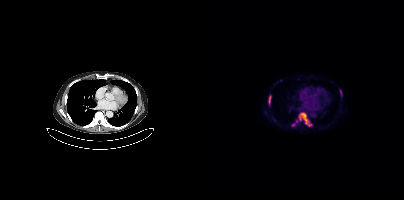
Coordinates are pixels of the whole 404×200 image, on the PET (right) panel. PSMA-avid tumor lesion bounding boxes:
| # | x0 | y0 | x1 | y1 |
|---|---|---|---|---|
| 1 | 299 | 112 | 311 | 126 |
| 2 | 268 | 95 | 271 | 105 |
| 3 | 291 | 121 | 297 | 126 |
| 4 | 340 | 89 | 342 | 96 |
Paired axial CT (left) and PSMA PET (right), [18F]PSMA-1007 tracer. Slice position z = -598 mm.